Left: CT. Right: PSMA PET, same axial level, [68Ga]Ga-PSMA-11 tracer. PET matrix 256×256, 2.7 mm in-plane voxel size.
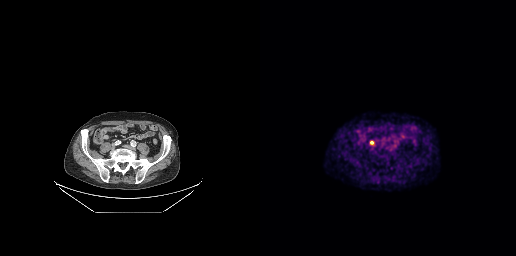
Coordinates are pixels of the whole 516×256 image, on the PET (right) panel. PSMA-avid tumor lesion bounding box (x1, y1, x2, y2): x1=370 y1=140 x2=374 y2=145.